Paired axial CT (left) and PSMA PET (right), [18F]PSMA-1007 tracer. Acquired on Siemens Biograph mCT Flow 20. PET matrix 200×200, 4.1 mm in-plane voxel size.
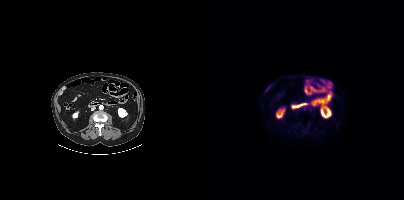
This slice has no annotated PSMA-avid lesion.